Paired axial CT (left) and PSMA PET (right), 18F-PSMA tracer. Slice position z = -1555 mm.
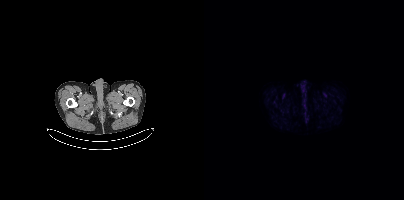
This slice has no annotated PSMA-avid lesion.